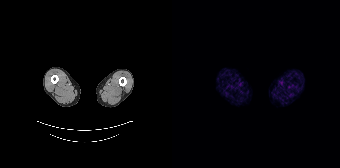
This slice has no annotated PSMA-avid lesion.